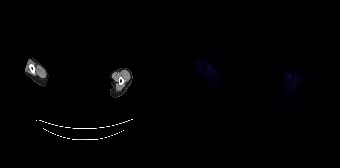
Left: CT. Right: PSMA PET, same axial level, 18F tracer. PET matrix 168×168, 4.1 mm in-plane voxel size. A rectangle over the head was blacked out to remove identifiable facial features. No PSMA-avid tumor lesions on this slice.